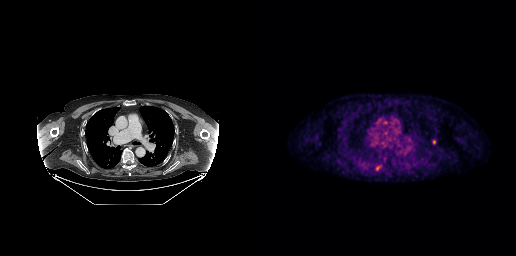
Coordinates are pixels of the whole 516×256 image, on the PET (right) panel. PSMA-avid tumor lesion bounding box (x1, y1, x2, y2): x1=432 y1=140 x2=435 y2=144. Small PSMA-avid focus (2 to 4 PET voxels across) near (center x, center y): (377, 168).